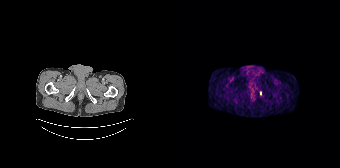
Coordinates are pixels of the whole 340×168 image, on the PET (right) panel. Small PSMA-avid focus (2 to 4 PET voxels across) near (center x, center y): (260, 93). Two-panel axial: CT | PSMA PET, 68Ga tracer. Acquired on Siemens Biograph 64-4R TruePoint.